Technique: Paired axial CT (left) and PSMA PET (right), 18F tracer. acquired on Siemens Biograph mCT Flow 20. slice 13 of 401.
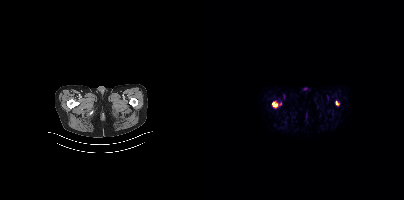
Findings: Coordinates are pixels of the whole 404×200 image, on the PET (right) panel. (showing 2 of 3 foci) PSMA-avid tumor lesion bounding boxes (x1, y1, x2, y2): x1=272 y1=101 x2=277 y2=106 | x1=336 y1=101 x2=338 y2=105.